- Two-panel axial: CT | PSMA PET, [18F]PSMA-1007 tracer
- PET matrix 256×256, 2.7 mm in-plane voxel size
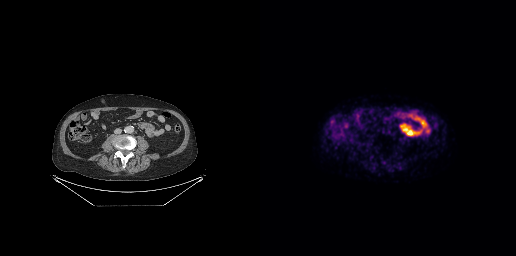
Findings: No tumor lesions annotated on this slice.